Two-panel axial: CT | PSMA PET, 18F tracer. PET matrix 200×200, 4.1 mm in-plane voxel size. Any black rectangle here is a de-identification mask.
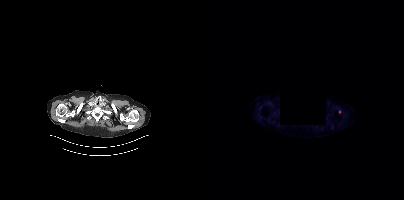
Coordinates are pixels of the whole 404×200 image, on the PET (right) panel. Small PSMA-avid focus (2 to 4 PET voxels across) near (center x, center y): (339, 111).